Technique: Two-panel axial: CT | PSMA PET, 68Ga-PSMA tracer. acquired on Siemens Biograph 64-4R TruePoint.
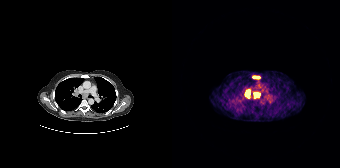
Findings: Coordinates are pixels of the whole 340×168 image, on the PET (right) panel. PSMA-avid tumor lesion bounding boxes (x1, y1, x2, y2): x1=244 y1=89 x2=250 y2=98; x1=253 y1=92 x2=260 y2=98; x1=252 y1=75 x2=260 y2=79.